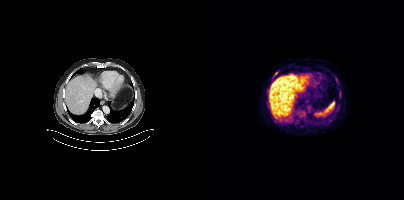
{"image_size":[404,200],"boxes_on":"pet_panel","coord_format":"x0,y0,x1,y1","lesion_bboxes":[[339,93,340,97]],"small_foci_centers":[[276,73],[335,77]],"modality":"PSMA PET/CT","view":"axial","tracer":"[18F]PSMA-1007"}